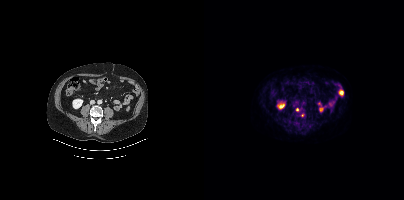
{"image_size":[404,200],"boxes_on":"pet_panel","coord_format":"x0,y0,x1,y1","lesion_bboxes":[],"small_foci_centers":[[297,109],[302,115]],"modality":"PSMA PET/CT","view":"axial","tracer":"18F-PSMA"}